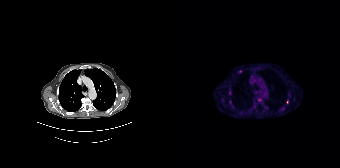
Left: CT. Right: PSMA PET, same axial level, [68Ga]Ga-PSMA-11 tracer. Acquired on Siemens Biograph 64-4R TruePoint. Slice 146 of 195. PET matrix 168×168, 4.1 mm in-plane voxel size. Coordinates are pixels of the whole 340×168 image, on the PET (right) panel. (showing 6 of 7 foci) Small PSMA-avid foci (2 to 4 PET voxels across) near (center x, center y): (240, 71) (259, 99) (229, 92) (230, 101) (287, 102) (293, 99).